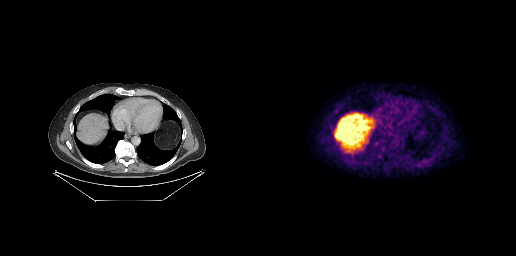
Findings: Negative for PSMA-avid disease on this slice.
Technique: Two-panel axial: CT | PSMA PET, [18F]PSMA-1007 tracer. slice 201 of 299. PET matrix 256×256, 2.7 mm in-plane voxel size.